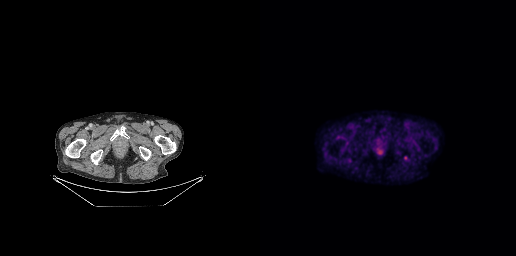
{"modality":"PSMA PET/CT","view":"axial","tracer":"18F","image_size":[516,256],"boxes_on":"pet_panel","coord_format":"x0,y0,x1,y1","lesion_bboxes":[[404,156,408,160]]}